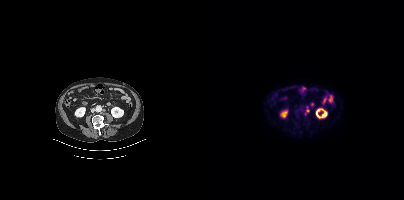
{"image_size":[404,200],"boxes_on":"pet_panel","coord_format":"x0,y0,x1,y1","lesion_bboxes":[[304,107,309,115]],"modality":"PSMA PET/CT","view":"axial","tracer":"18F-PSMA"}